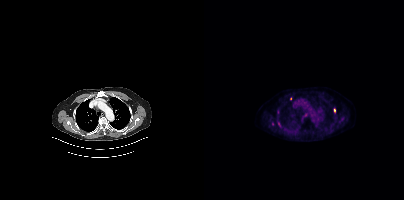
Two-panel axial: CT | PSMA PET, 18F tracer. PET matrix 200×200, 4.1 mm in-plane voxel size. Coordinates are pixels of the whole 404×200 image, on the PET (right) panel. (showing 5 of 6 foci) Small PSMA-avid foci (2 to 4 PET voxels across) near (center x, center y): (272, 123) / (334, 110) / (277, 112) / (278, 124) / (290, 98).